redaction: privacy mask over head | modality: PSMA PET/CT | tracer: [18F]PSMA-1007 | view: axial
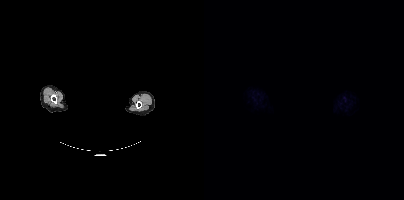
This slice has no annotated PSMA-avid lesion.